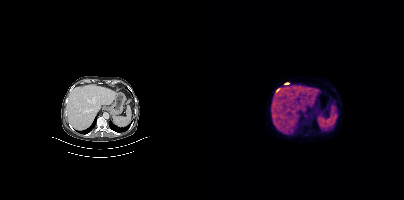
{"modality":"PSMA PET/CT","view":"axial","tracer":"18F","image_size":[404,200],"boxes_on":"pet_panel","coord_format":"x0,y0,x1,y1","lesion_bboxes":[[285,83,289,84]]}